Technique: Two-panel axial: CT | PSMA PET, [18F]PSMA-1007 tracer. acquired on Siemens Biograph mCT Flow 20. slice position z = -1597 mm.
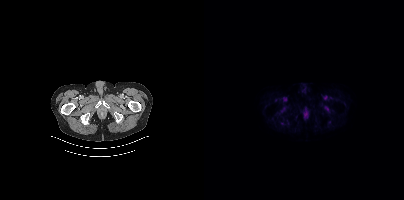
Findings: This slice has no annotated PSMA-avid lesion.